modality: PSMA PET/CT | tracer: 18F | view: axial | PET matrix: 200×200
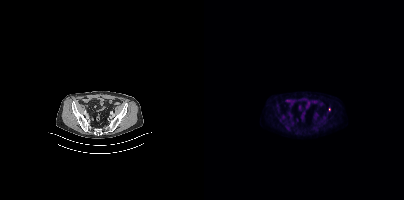
Coordinates are pixels of the whole 404×200 image, on the PET (right) panel. Small PSMA-avid focus (2 to 4 PET voxels across) near (center x, center y): (329, 109).